- Left: CT. Right: PSMA PET, same axial level, 18F tracer
- acquired on Siemens Biograph mCT Flow 20
- slice position z = -616 mm
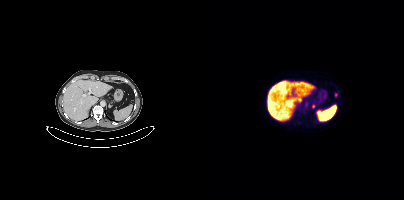
Findings: Coordinates are pixels of the whole 404×200 image, on the PET (right) panel. (showing 1 of 2 foci) Small PSMA-avid focus (2 to 4 PET voxels across) near (center x, center y): (313, 106).